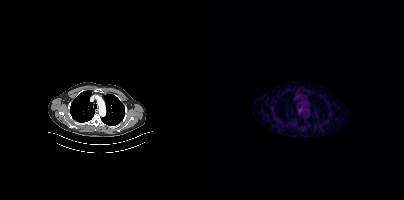
Technique: Left: CT. Right: PSMA PET, same axial level, 68Ga-PSMA tracer. acquired on Siemens Biograph mCT Flow 20. slice position z = -980 mm. PET matrix 200×200, 4.1 mm in-plane voxel size.
Findings: No tumor lesions annotated on this slice.